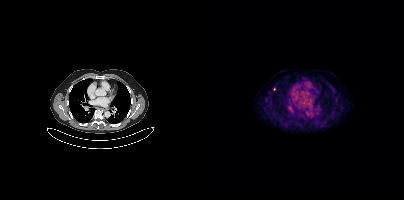
Coordinates are pixels of the whole 404×200 image, on the PET (right) panel. Small PSMA-avid focus (2 to 4 PET voxels across) near (center x, center y): (274, 89). Two-panel axial: CT | PSMA PET, 18F tracer. Acquired on Siemens Biograph mCT Flow 20. Slice position z = -1138 mm.